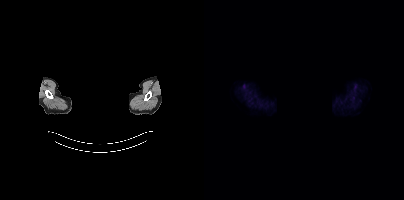
De-identified by setting a box covering the face to black before release.
No tumor lesions annotated on this slice.